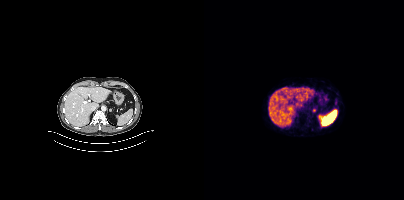
modality: PSMA PET/CT | tracer: 68Ga-PSMA | view: axial | PET matrix: 200×200
Coordinates are pixels of the whole 404×200 image, on the PET (right) panel. Small PSMA-avid focus (2 to 4 PET voxels across) near (center x, center y): (314, 110).